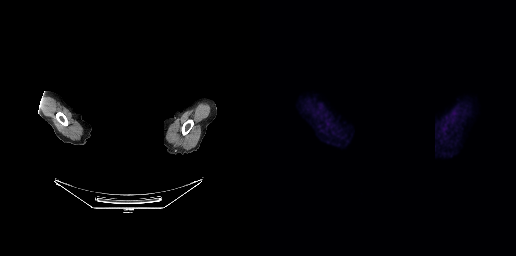
de-identification: rectangular block over head set to black | modality: PSMA PET/CT | tracer: [18F]PSMA-1007 | view: axial | PET matrix: 256×256
No PSMA-avid tumor lesions on this slice.